- Paired axial CT (left) and PSMA PET (right), 68Ga-PSMA tracer
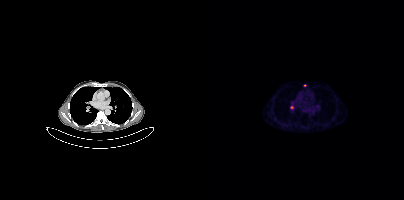
Findings: Coordinates are pixels of the whole 404×200 image, on the PET (right) panel. Small PSMA-avid foci (2 to 4 PET voxels across) near (center x, center y): (291, 107) | (304, 85).